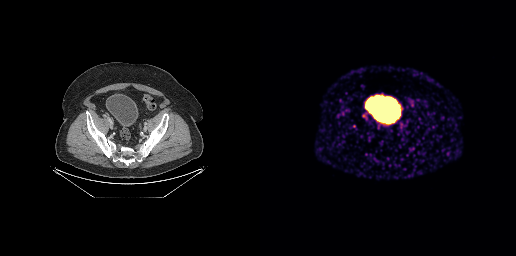
Two-panel axial: CT | PSMA PET, [68Ga]Ga-PSMA-11 tracer. Acquired on GE Discovery 690. Negative for PSMA-avid disease on this slice.